Head region blanked for anonymization (face removed).
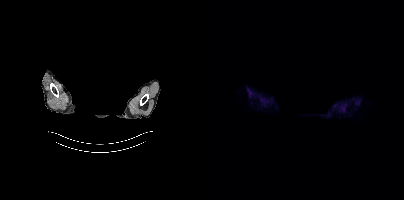
No tumor lesions annotated on this slice.